Paired axial CT (left) and PSMA PET (right), 68Ga-PSMA tracer. Acquired on GE Discovery 690. Slice 204 of 263. PET matrix 256×256, 2.7 mm in-plane voxel size.
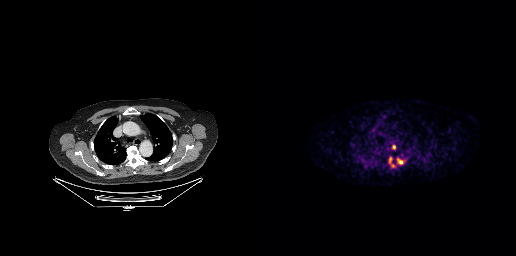
Coordinates are pixels of the whole 516×256 image, on the PET (right) panel. (showing 3 of 4 foci) PSMA-avid tumor lesion bounding box (x0, y0)-(x1, y1): (391, 164)-(395, 167). Small PSMA-avid foci (2 to 4 PET voxels across) near (center x, center y): (400, 162) / (393, 147).